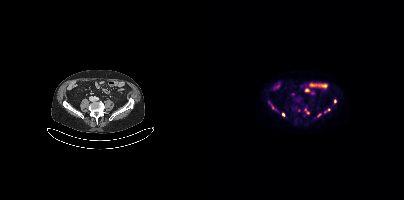
Coordinates are pixels of the whole 404×200 image, on the PET (right) panel. (showing 6 of 7 foci) PSMA-avid tumor lesion bounding box (x1, y1, x2, y2): x1=324 y1=108 x2=330 y2=112. Small PSMA-avid foci (2 to 4 PET voxels across) near (center x, center y): (283, 114) / (305, 109) / (272, 107) / (334, 101) / (318, 115).